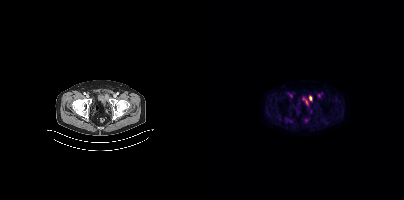
Coordinates are pixels of the whole 404×200 image, on the PET (right) panel. PSMA-avid tumor lesion bounding box (x0, y0)-(x1, y1): (284, 117)-(292, 122). Small PSMA-avid focus (2 to 4 PET voxels across) near (center x, center y): (324, 120).